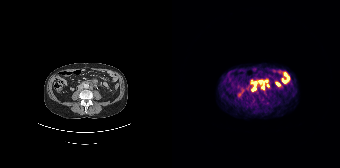
{"modality":"PSMA PET/CT","view":"axial","tracer":"68Ga-PSMA","image_size":[340,168],"boxes_on":"pet_panel","coord_format":"x0,y0,x1,y1","lesion_bboxes":[],"small_foci_centers":[[260,81],[253,88],[255,83],[263,87],[266,80],[267,85]]}